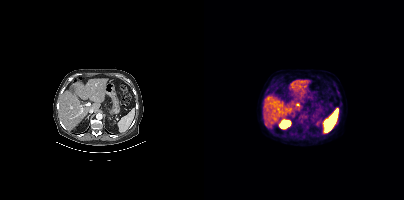
Coordinates are pixels of the whole 404×200 image, on the PET (right) panel. Small PSMA-avid focus (2 to 4 PET voxels across) near (center x, center y): (298, 118).
modality: PSMA PET/CT | tracer: 18F-PSMA | view: axial